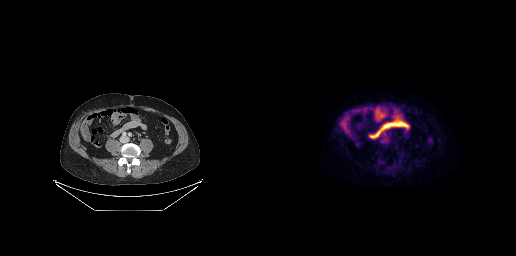
Negative for PSMA-avid disease on this slice.